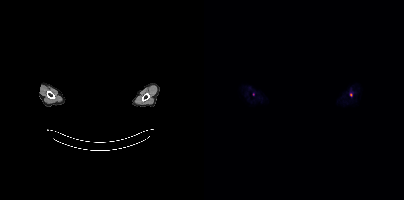
An anonymization step blacked out a rectangle over the head in this scan.
Coordinates are pixels of the whole 404×200 image, on the PET (right) panel. Small PSMA-avid foci (2 to 4 PET voxels across) near (center x, center y): (253, 94) / (350, 94).